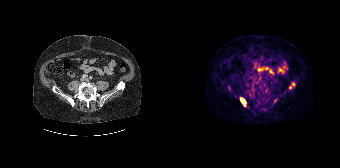
Left: CT. Right: PSMA PET, same axial level, 68Ga-PSMA tracer. Acquired on Siemens Biograph 64-4R TruePoint. PET matrix 168×168, 4.1 mm in-plane voxel size. Coordinates are pixels of the whole 340×168 image, on the PET (right) panel. PSMA-avid tumor lesion bounding box (x1, y1, x2, y2): x1=240 y1=98 x2=246 y2=105. Small PSMA-avid foci (2 to 4 PET voxels across) near (center x, center y): (293, 83) / (290, 87).